modality: PSMA PET/CT | tracer: 68Ga | view: axial | PET matrix: 168×168
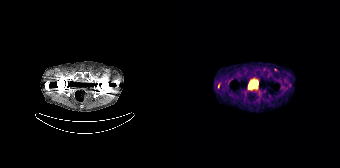
Coordinates are pixels of the whole 340×168 image, on the PET (right) panel. Small PSMA-avid foci (2 to 4 PET voxels across) near (center x, center y): (275, 69); (218, 86).